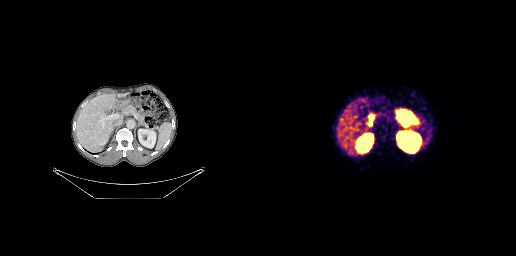
This slice has no annotated PSMA-avid lesion.